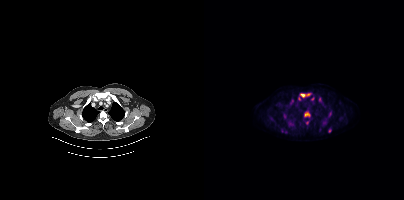
{"image_size":[404,200],"boxes_on":"pet_panel","coord_format":"x0,y0,x1,y1","partial":true,"lesion_bboxes":[[300,93,310,97],[305,112,310,117],[305,120,309,124]],"small_foci_centers":[[282,130],[329,130],[284,115],[329,115],[320,98],[299,98],[285,132],[312,98]],"modality":"PSMA PET/CT","view":"axial","tracer":"18F"}